Left: CT. Right: PSMA PET, same axial level, [18F]PSMA-1007 tracer. Acquired on Siemens Biograph mCT Flow 20. PET matrix 200×200, 4.1 mm in-plane voxel size.
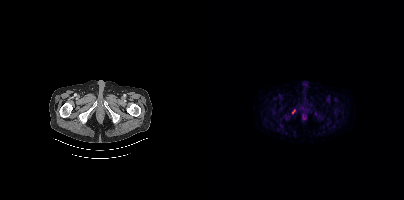
Coordinates are pixels of the whole 404×200 image, on the PET (right) panel. PSMA-avid tumor lesion bounding box (x1, y1, x2, y2): x1=292 y1=109 x2=295 y2=113.